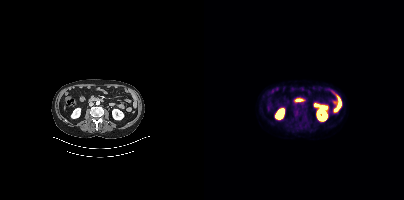
Technique: Left: CT. Right: PSMA PET, same axial level, [18F]PSMA-1007 tracer. PET matrix 200×200, 4.1 mm in-plane voxel size.
Findings: No tumor lesions annotated on this slice.